- Left: CT. Right: PSMA PET, same axial level, 18F tracer
- slice 25 of 411
- PET matrix 200×200, 4.1 mm in-plane voxel size
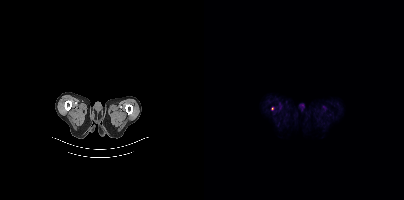
Findings: Coordinates are pixels of the whole 404×200 image, on the PET (right) panel. Small PSMA-avid focus (2 to 4 PET voxels across) near (center x, center y): (272, 108).